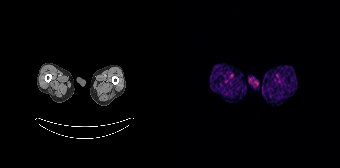
This slice has no annotated PSMA-avid lesion.